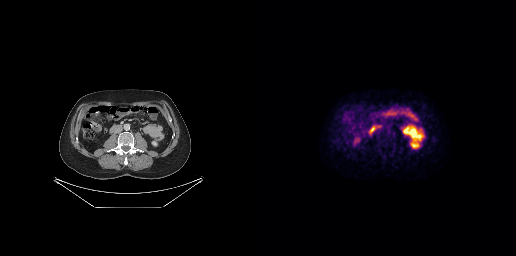
No PSMA-avid tumor lesions on this slice. Two-panel axial: CT | PSMA PET, [18F]PSMA-1007 tracer. PET matrix 256×256, 2.7 mm in-plane voxel size.